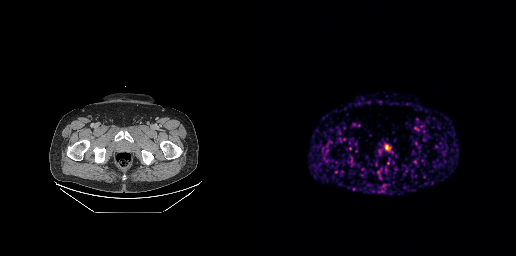
Findings: Coordinates are pixels of the whole 516×256 image, on the PET (right) panel. PSMA-avid tumor lesion bounding box (x1, y1, x2, y2): x1=385 y1=145 x2=390 y2=149.
Technique: Left: CT. Right: PSMA PET, same axial level, 68Ga-PSMA tracer. acquired on GE Discovery 690. slice position z = -772 mm. PET matrix 256×256, 2.7 mm in-plane voxel size.